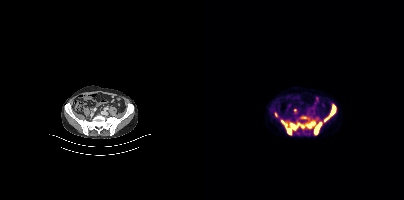
Findings: Coordinates are pixels of the whole 404×200 image, on the PET (right) panel. PSMA-avid tumor lesion bounding boxes (x0, y0)-(x1, y1): (281, 120)-(315, 134); (324, 105)-(335, 121); (314, 122)-(321, 134). Small PSMA-avid foci (2 to 4 PET voxels across) near (center x, center y): (304, 117); (275, 114); (294, 109).
Technique: Two-panel axial: CT | PSMA PET, [18F]PSMA-1007 tracer. acquired on Siemens Biograph mCT Flow 20. slice position z = -864 mm.